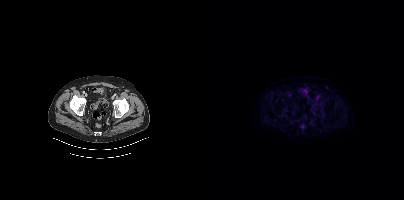
Coordinates are pixels of the whole 404×200 image, on the PET (right) panel. PSMA-avid tumor lesion bounding boxes (x0,y0,x1,y1): [317,102,322,107], [320,109,324,114].